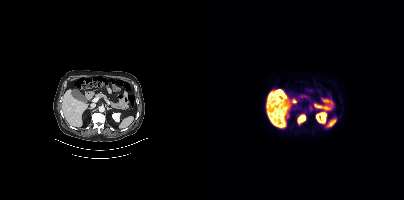
modality: PSMA PET/CT | tracer: 18F | view: axial
Coordinates are pixels of the whole 404×200 image, on the PET (right) panel. PSMA-avid tumor lesion bounding box (x1, y1, x2, y2): x1=297 y1=114 x2=306 y2=123.